modality: PSMA PET/CT | tracer: [18F]PSMA-1007 | view: axial | PET matrix: 200×200
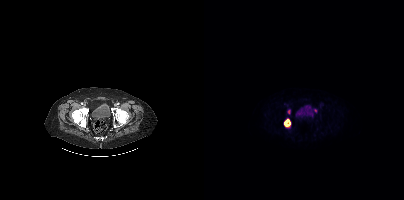
Coordinates are pixels of the whole 404×200 image, on the PET (right) panel. (showing 1 of 2 foci) PSMA-avid tumor lesion bounding box (x0,y0,x1,y1): [284,119,290,126].